Two-panel axial: CT | PSMA PET, 18F tracer.
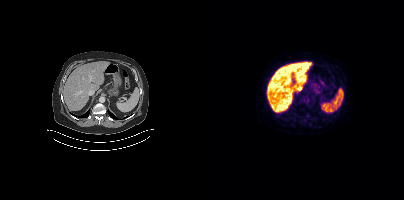
Coordinates are pixels of the whole 404×200 image, on the PET (right) panel. Small PSMA-avid focus (2 to 4 PET voxels across) near (center x, center y): (311, 102).